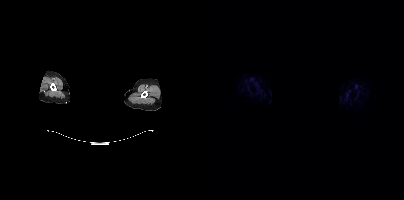
{"modality":"PSMA PET/CT","view":"axial","tracer":"[18F]PSMA-1007","image_size":[404,200],"boxes_on":"pet_panel","coord_format":"x0,y0,x1,y1","deidentification":"facial region redacted","psma_avid_lesions":false}